Technique: Paired axial CT (left) and PSMA PET (right), 68Ga tracer. acquired on Siemens Biograph mCT Flow 20.
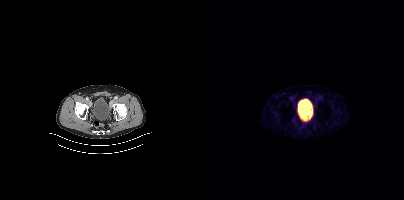
Findings: Coordinates are pixels of the whole 404×200 image, on the PET (right) panel. Small PSMA-avid focus (2 to 4 PET voxels across) near (center x, center y): (293, 119).